Technique: Two-panel axial: CT | PSMA PET, [18F]PSMA-1007 tracer. acquired on Siemens Biograph mCT Flow 20. PET matrix 200×200, 4.1 mm in-plane voxel size.
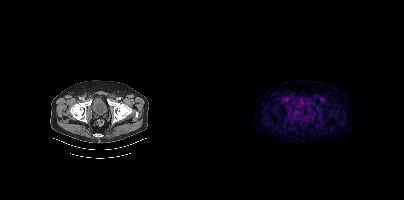
Findings: No PSMA-avid tumor lesions on this slice.